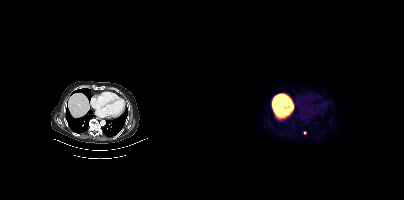
Coordinates are pixels of the whole 404×200 image, on the PET (right) panel. Small PSMA-avid focus (2 to 4 PET voxels across) near (center x, center y): (304, 132). Two-panel axial: CT | PSMA PET, [18F]PSMA-1007 tracer. Acquired on Siemens Biograph mCT Flow 20.